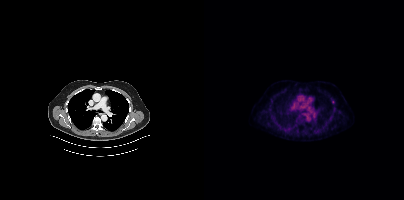
Coordinates are pixels of the whole 404×200 image, on the PET (right) panel. Small PSMA-avid focus (2 to 4 PET voxels across) near (center x, center y): (333, 102).